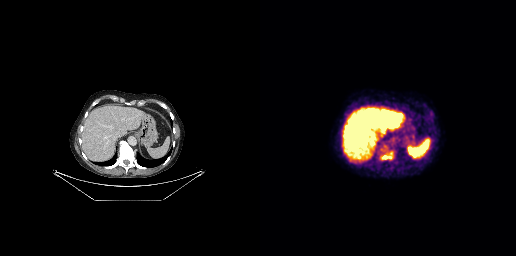
modality: PSMA PET/CT | tracer: 18F | view: axial
Coordinates are pixels of the whole 516×256 image, on the PET (right) panel. PSMA-avid tumor lesion bounding box (x1, y1, x2, y2): x1=382 y1=152 x2=392 y2=159.